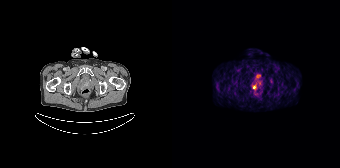
Left: CT. Right: PSMA PET, same axial level, [68Ga]Ga-PSMA-11 tracer. Slice 40 of 195. PET matrix 168×168, 4.1 mm in-plane voxel size. Coordinates are pixels of the whole 340×168 image, on the PET (right) panel. Small PSMA-avid focus (2 to 4 PET voxels across) near (center x, center y): (254, 86).